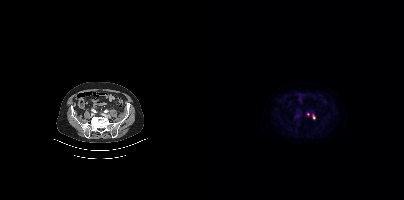
- Two-panel axial: CT | PSMA PET, [18F]PSMA-1007 tracer
- slice 114 of 383
- PET matrix 200×200, 4.1 mm in-plane voxel size
Findings: Coordinates are pixels of the whole 404×200 image, on the PET (right) panel. PSMA-avid tumor lesion bounding box (x1, y1, x2, y2): x1=294 y1=114 x2=299 y2=118. Small PSMA-avid foci (2 to 4 PET voxels across) near (center x, center y): (313, 116) / (308, 114).